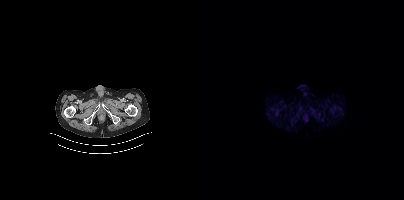
{"image_size":[404,200],"boxes_on":"pet_panel","coord_format":"x0,y0,x1,y1","psma_avid_lesions":false,"modality":"PSMA PET/CT","view":"axial","tracer":"18F-PSMA"}